- Paired axial CT (left) and PSMA PET (right), 18F-PSMA tracer
- acquired on Siemens Biograph mCT Flow 20
- slice position z = -62 mm
- PET matrix 200×200, 4.1 mm in-plane voxel size
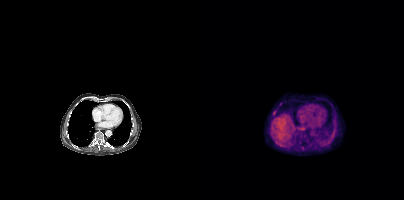
Findings: Coordinates are pixels of the whole 404×200 image, on the PET (right) panel. Small PSMA-avid foci (2 to 4 PET voxels across) near (center x, center y): (274, 112); (302, 147); (280, 104).